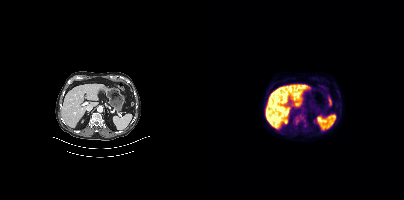
Coordinates are pixels of the whole 404×200 image, on the PET (right) panel. PSMA-avid tumor lesion bounding box (x1, y1, x2, y2): x1=293 y1=119 x2=299 y2=124.